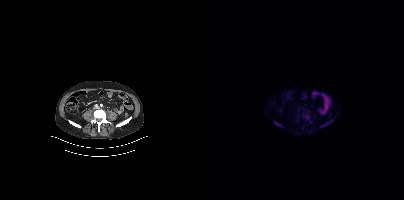
{"modality":"PSMA PET/CT","view":"axial","tracer":"18F-PSMA","image_size":[404,200],"boxes_on":"pet_panel","coord_format":"x0,y0,x1,y1","lesion_bboxes":[[320,119,333,127],[274,121,281,126]]}